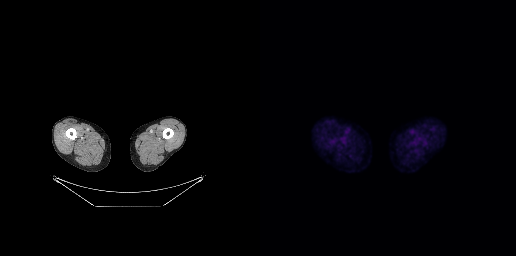
Technique: Two-panel axial: CT | PSMA PET, [18F]PSMA-1007 tracer. PET matrix 256×256, 2.7 mm in-plane voxel size.
Findings: Negative for PSMA-avid disease on this slice.